modality: PSMA PET/CT | tracer: 18F | view: axial | PET matrix: 200×200 | de-identification: privacy mask over head
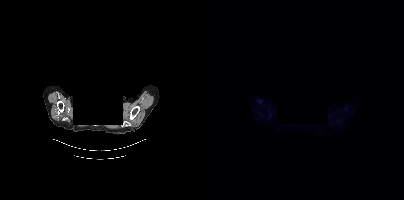
No PSMA-avid tumor lesions on this slice.